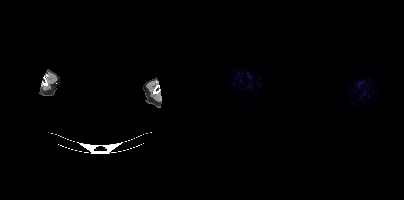
{"modality":"PSMA PET/CT","view":"axial","tracer":"[18F]PSMA-1007","image_size":[404,200],"boxes_on":"pet_panel","coord_format":"x0,y0,x1,y1","psma_avid_lesions":false,"deidentification":"head region blanked (face removed)"}